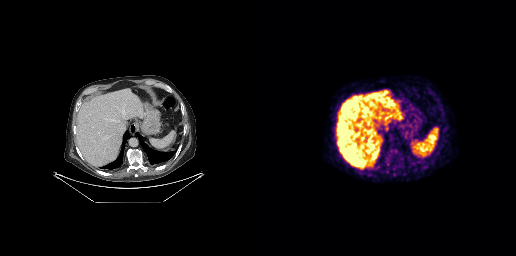
{"modality":"PSMA PET/CT","view":"axial","tracer":"18F-PSMA","image_size":[516,256],"boxes_on":"pet_panel","coord_format":"x0,y0,x1,y1","psma_avid_lesions":false}